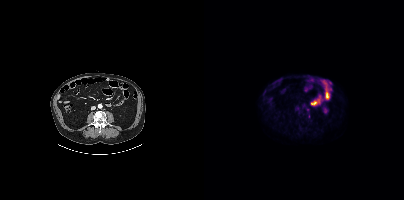
{"image_size":[404,200],"boxes_on":"pet_panel","coord_format":"x0,y0,x1,y1","partial":true,"lesion_bboxes":[],"small_foci_centers":[[307,109]],"modality":"PSMA PET/CT","view":"axial","tracer":"[18F]PSMA-1007"}